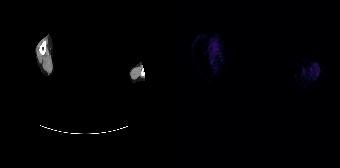
modality: PSMA PET/CT | tracer: 68Ga-PSMA | view: axial | redaction: facial region redacted
No tumor lesions annotated on this slice.